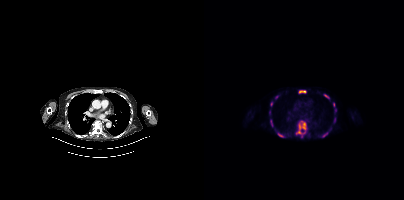
Findings: Coordinates are pixels of the whole 404×200 image, on the PET (right) panel. (showing 11 of 13 foci) PSMA-avid tumor lesion bounding boxes (x1, y1, x2, y2): x1=295 y1=121 x2=306 y2=138; x1=299 y1=90 x2=305 y2=93; x1=270 y1=119 x2=273 y2=126; x1=278 y1=133 x2=284 y2=137; x1=324 y1=94 x2=329 y2=98. Small PSMA-avid foci (2 to 4 PET voxels across) near (center x, center y): (276, 96); (271, 103); (323, 135); (333, 104); (335, 110); (327, 132).
- Paired axial CT (left) and PSMA PET (right), 18F tracer
- slice 287 of 415